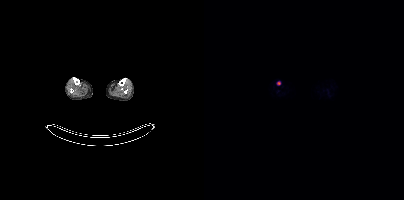
Coordinates are pixels of the whole 404×200 image, on the PET (right) panel. Small PSMA-avid focus (2 to 4 PET voxels across) near (center x, center y): (278, 83).
modality: PSMA PET/CT | tracer: 18F | view: axial | PET matrix: 200×200